Technique: Left: CT. Right: PSMA PET, same axial level, 18F tracer. PET matrix 200×200, 4.1 mm in-plane voxel size.
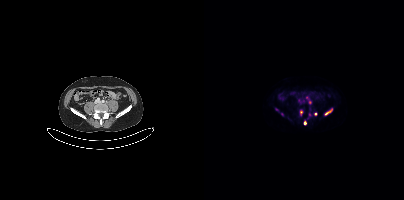
Findings: Coordinates are pixels of the whole 404×200 image, on the PET (right) panel. (showing 7 of 8 foci) PSMA-avid tumor lesion bounding box (x0, y0)-(x1, y1): (325, 109)-(332, 115). Small PSMA-avid foci (2 to 4 PET voxels across) near (center x, center y): (301, 112) / (310, 102) / (282, 114) / (305, 122) / (306, 97) / (315, 113).